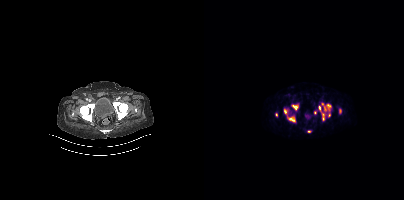
modality: PSMA PET/CT | tracer: [68Ga]Ga-PSMA-11 | view: axial | PET matrix: 200×200
This slice has no annotated PSMA-avid lesion.